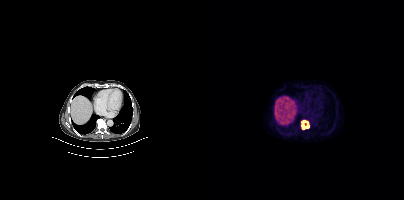
Findings: Coordinates are pixels of the whole 404×200 image, on the PET (right) panel. PSMA-avid tumor lesion bounding box (x1, y1, x2, y2): x1=301 y1=120 x2=309 y2=129.
- Paired axial CT (left) and PSMA PET (right), 18F-PSMA tracer
- slice 268 of 427